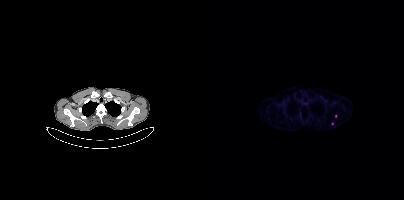
Coordinates are pixels of the whole 404×200 image, on the PET (right) panel. Small PSMA-avid foci (2 to 4 PET voxels across) near (center x, center y): (335, 116), (332, 123).
modality: PSMA PET/CT | tracer: 68Ga | view: axial | PET matrix: 200×200